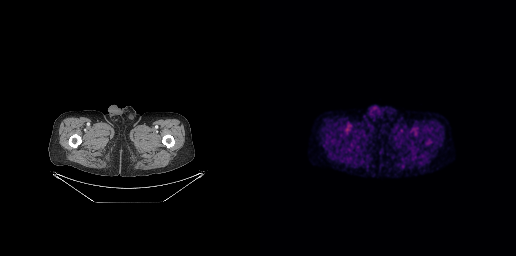
Paired axial CT (left) and PSMA PET (right), [18F]PSMA-1007 tracer. Negative for PSMA-avid disease on this slice.